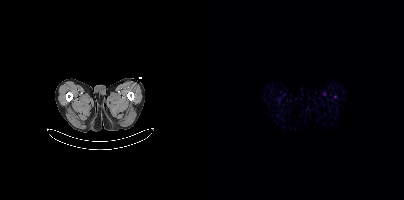
Technique: Two-panel axial: CT | PSMA PET, [18F]PSMA-1007 tracer. acquired on Siemens Biograph mCT Flow 20.
Findings: Only PSMA-avid lesion pieces thinner than 2 PET voxels on this slice (not listed).